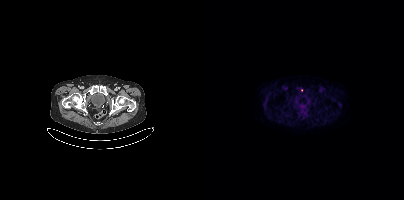
Coordinates are pixels of the whole 404×200 image, on the PET (right) panel. Small PSMA-avid focus (2 to 4 PET voxels across) near (center x, center y): (301, 90).